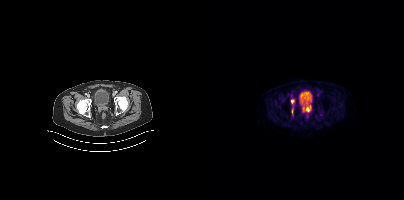
{"image_size":[404,200],"boxes_on":"pet_panel","coord_format":"x0,y0,x1,y1","partial":true,"lesion_bboxes":[[302,105,310,112],[291,99,294,103]],"modality":"PSMA PET/CT","view":"axial","tracer":"[18F]PSMA-1007"}